modality: PSMA PET/CT | tracer: 68Ga-PSMA | view: axial | PET matrix: 168×168
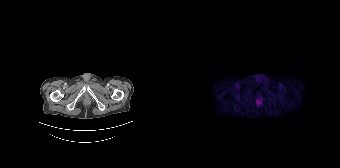
No PSMA-avid tumor lesions on this slice.